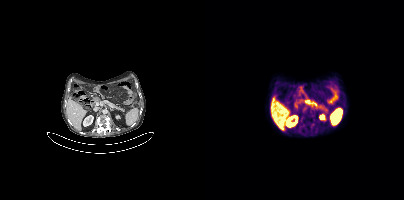
Two-panel axial: CT | PSMA PET, [18F]PSMA-1007 tracer. Coordinates are pixels of the whole 404×200 image, on the PET (right) panel. (showing 4 of 5 foci) PSMA-avid tumor lesion bounding boxes (x0, y0)-(x1, y1): (302, 106)-(307, 112); (311, 123)-(314, 127); (300, 117)-(303, 121). Small PSMA-avid focus (2 to 4 PET voxels across) near (center x, center y): (302, 125).